modality: PSMA PET/CT | tracer: 18F-PSMA | view: axial | PET matrix: 200×200
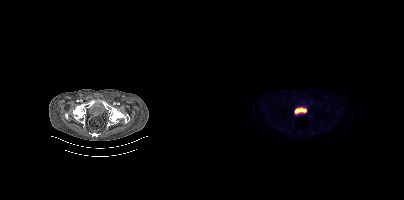
This slice has no annotated PSMA-avid lesion.